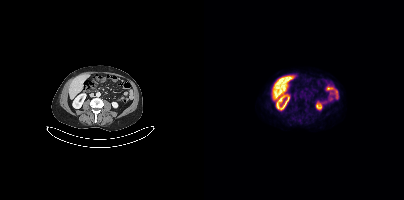
This slice has no annotated PSMA-avid lesion. Paired axial CT (left) and PSMA PET (right), 18F-PSMA tracer. Slice position z = -737 mm. PET matrix 200×200, 4.1 mm in-plane voxel size.